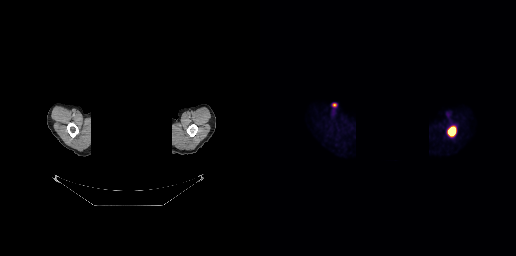
A rectangular block over the head has been blanked out for de-identification.
Coordinates are pixels of the whole 516×256 image, on the PET (right) panel. PSMA-avid tumor lesion bounding box (x0, y0)-(x1, y1): (447, 126)-(456, 136).